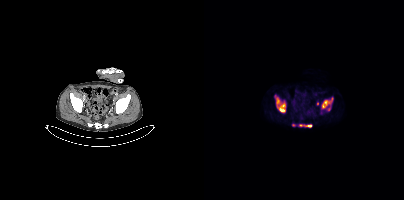
{"modality":"PSMA PET/CT","view":"axial","tracer":"[18F]PSMA-1007","image_size":[404,200],"boxes_on":"pet_panel","coord_format":"x0,y0,x1,y1","lesion_bboxes":[[274,95,286,113],[322,97,333,108],[299,124,312,127]],"small_foci_centers":[[329,108],[293,125],[317,103]]}